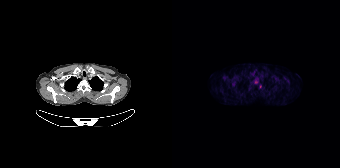
modality: PSMA PET/CT | tracer: 18F-PSMA | view: axial
Coordinates are pixels of the whole 340×168 image, on the PET (right) panel. Small PSMA-avid foci (2 to 4 PET voxels across) near (center x, center y): (256, 82) / (260, 86).